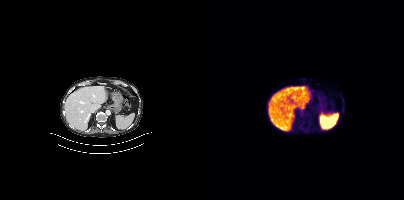
- Paired axial CT (left) and PSMA PET (right), 18F tracer
- slice 211 of 401
- PET matrix 200×200, 4.1 mm in-plane voxel size
Findings: Negative for PSMA-avid disease on this slice.